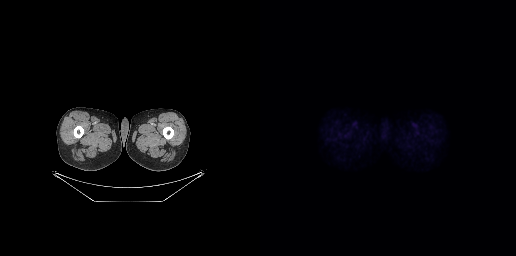
modality: PSMA PET/CT | tracer: 18F-PSMA | view: axial
No tumor lesions annotated on this slice.